- Two-panel axial: CT | PSMA PET, [18F]PSMA-1007 tracer
- acquired on Siemens Biograph mCT Flow 20
- slice position z = -734 mm
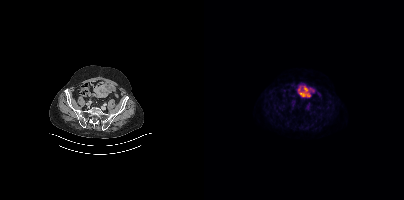
Findings: This slice has no annotated PSMA-avid lesion.